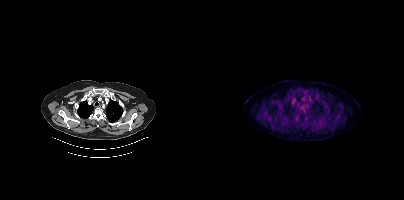
Two-panel axial: CT | PSMA PET, 18F tracer. Acquired on Siemens Biograph mCT Flow 20. Slice position z = 454 mm. PET matrix 200×200, 4.1 mm in-plane voxel size. No tumor lesions annotated on this slice.